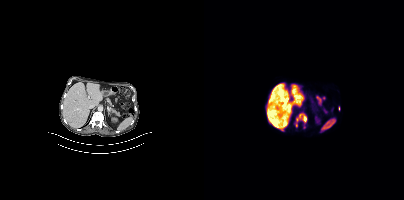
Coordinates are pixels of the whole 404×200 image, on the PET (right) panel. (showing 2 of 3 foci) PSMA-avid tumor lesion bounding box (x0, y0)-(x1, y1): (296, 113)-(306, 122). Small PSMA-avid focus (2 to 4 PET voxels across) near (center x, center y): (296, 125).